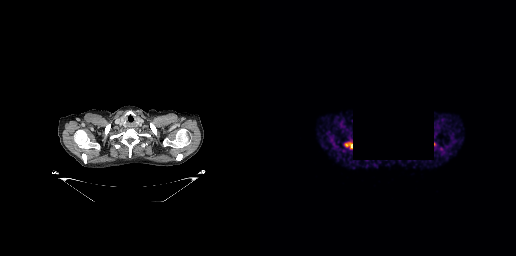
Some pixels were blanked for anonymization.
Coordinates are pixels of the whole 516×256 image, on the PET (right) panel. PSMA-avid tumor lesion bounding box (x0,y0,x1,y1): [350,143,352,148]. Small PSMA-avid focus (2 to 4 PET voxels across) near (center x, center y): (346, 144).